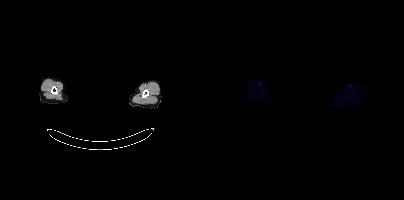
De-identified by setting a box covering the face to black before release.
This slice has no annotated PSMA-avid lesion.